Technique: Two-panel axial: CT | PSMA PET, 18F tracer. PET matrix 200×200, 4.1 mm in-plane voxel size.
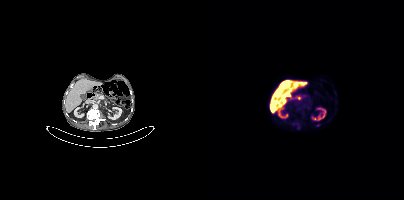
Findings: No tumor lesions annotated on this slice.